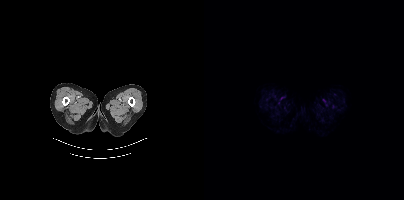
This slice has no annotated PSMA-avid lesion.